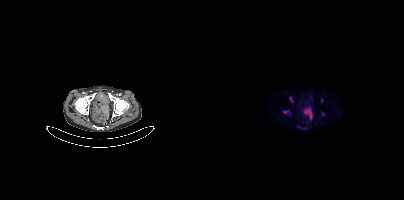
Findings: Coordinates are pixels of the whole 404×200 image, on the PET (right) panel. (showing 2 of 4 foci) Small PSMA-avid foci (2 to 4 PET voxels across) near (center x, center y): (284, 111) | (291, 100).
Technique: Two-panel axial: CT | PSMA PET, 18F tracer. acquired on Siemens Biograph mCT Flow 20. slice 61 of 354.